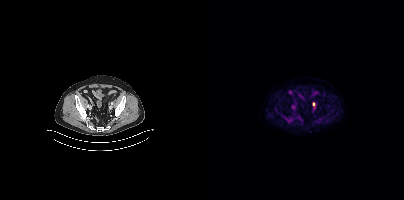
Findings: Coordinates are pixels of the whole 404×200 image, on the PET (right) panel. PSMA-avid tumor lesion bounding box (x0,y0,x1,y1): [281,115,291,121]. Small PSMA-avid foci (2 to 4 PET voxels across) near (center x, center y): (313, 104) (323, 117).
Technique: Two-panel axial: CT | PSMA PET, [18F]PSMA-1007 tracer. acquired on Siemens Biograph mCT Flow 20. PET matrix 200×200, 4.1 mm in-plane voxel size.